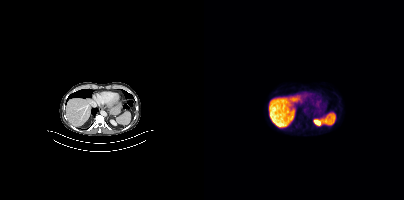
Technique: Two-panel axial: CT | PSMA PET, 18F tracer. acquired on Siemens Biograph mCT Flow 20. slice position z = -542 mm.
Findings: No tumor lesions annotated on this slice.